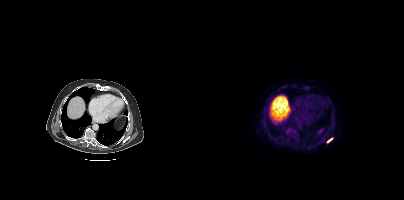
- Paired axial CT (left) and PSMA PET (right), 18F-PSMA tracer
- acquired on Siemens Biograph mCT Flow 20
- PET matrix 200×200, 4.1 mm in-plane voxel size
Findings: Coordinates are pixels of the whole 404×200 image, on the PET (right) panel. PSMA-avid tumor lesion bounding box (x0,y0,x1,y1): [327,138,332,142].